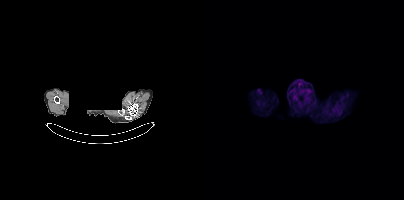
- Paired axial CT (left) and PSMA PET (right), [18F]PSMA-1007 tracer
- acquired on Siemens Biograph mCT Flow 20
- privacy masking over the head, with the pixels inside a rectangle set to black
Findings: This slice has no annotated PSMA-avid lesion.